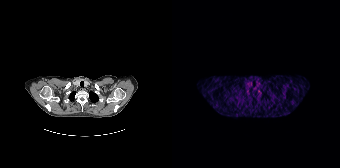
This slice has no annotated PSMA-avid lesion.